modality: PSMA PET/CT | tracer: 18F-PSMA | view: axial
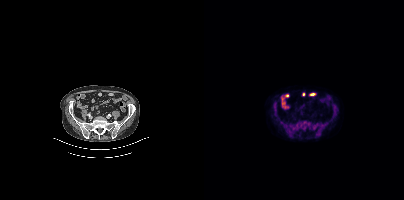
Coordinates are pixels of the whole 404×200 image, on the PET (right) panel. PSMA-avid tumor lesion bounding boxes (x0,y0,x1,y1): [332,104,337,113] [274,106,276,113].